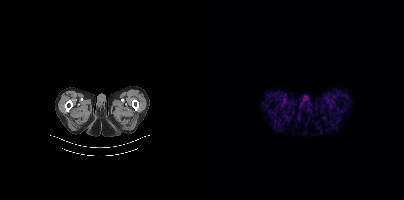
- Left: CT. Right: PSMA PET, same axial level, 68Ga tracer
- acquired on Siemens Biograph mCT Flow 20
Findings: Negative for PSMA-avid disease on this slice.